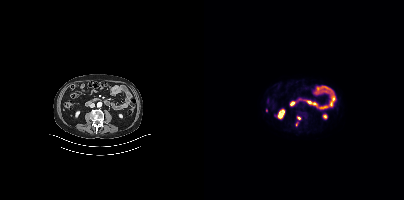
Coordinates are pixels of the whole 404×200 image, on the PET (right) panel. Small PSMA-avid foci (2 to 4 PET voxels across) near (center x, center y): (266, 110); (299, 118); (296, 124).